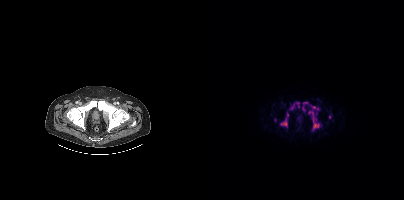
Two-panel axial: CT | PSMA PET, 18F tracer. Slice position z = -1004 mm.
Coordinates are pixels of the whole 404×200 image, on the PET (right) panel. PSMA-avid tumor lesion bounding boxes (partial; 1 more focus not listed):
| # | x0 | y0 | x1 | y1 |
|---|---|---|---|---|
| 1 | 289 | 102 | 296 | 110 |
| 2 | 280 | 118 | 287 | 126 |
| 3 | 302 | 101 | 307 | 110 |
| 4 | 313 | 123 | 319 | 128 |
| 5 | 311 | 116 | 315 | 120 |
| 6 | 308 | 111 | 313 | 114 |
| 7 | 311 | 106 | 315 | 108 |
Small PSMA-avid foci (2 to 4 PET voxels across) near (center x, center y): (287, 113); (274, 119); (317, 108); (329, 116); (316, 112).